Left: CT. Right: PSMA PET, same axial level, 68Ga tracer. PET matrix 256×256, 2.7 mm in-plane voxel size.
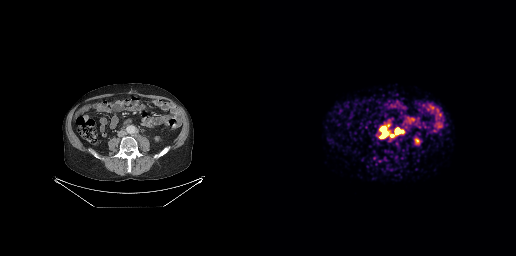
Coordinates are pixels of the whole 516×256 image, on the PET (right) panel. PSMA-avid tumor lesion bounding boxes (x0, y0)-(x1, y1): (381, 127)-(387, 137) | (395, 129)-(398, 133). Small PSMA-avid foci (2 to 4 PET voxels across) near (center x, center y): (401, 130) | (391, 135).